Technique: Left: CT. Right: PSMA PET, same axial level, 18F-PSMA tracer. acquired on Siemens Biograph mCT Flow 20.
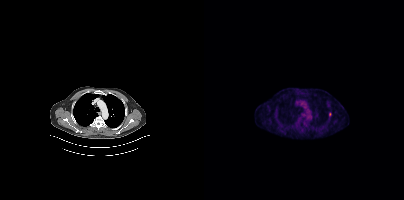
Findings: Coordinates are pixels of the whole 404×200 image, on the PET (right) panel. Small PSMA-avid focus (2 to 4 PET voxels across) near (center x, center y): (330, 114).